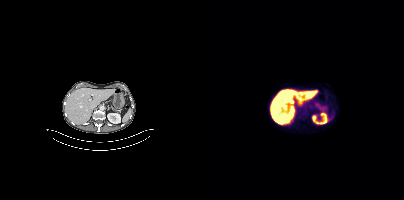
Paired axial CT (left) and PSMA PET (right), 18F-PSMA tracer. PET matrix 200×200, 4.1 mm in-plane voxel size. Negative for PSMA-avid disease on this slice.